- Left: CT. Right: PSMA PET, same axial level, 18F-PSMA tracer
- slice 295 of 431
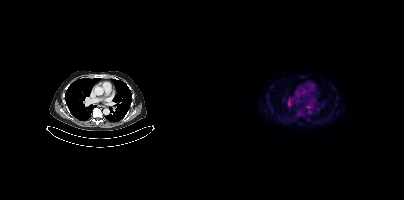
Findings: Coordinates are pixels of the whole 404×200 image, on the PET (right) panel. PSMA-avid tumor lesion bounding boxes (x1, y1, x2, y2): x1=306 y1=105 x2=310 y2=108 | x1=288 y1=101 x2=291 y2=105.